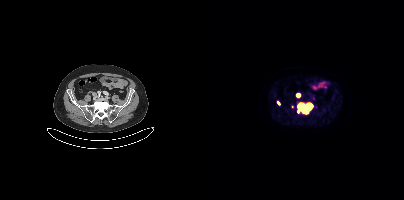
Findings: Coordinates are pixels of the whole 404×200 image, on the PET (right) panel. (showing 3 of 4 foci) PSMA-avid tumor lesion bounding boxes (x0,y0,x1,y1): [298,103,312,113]; [296,93,300,96]. Small PSMA-avid focus (2 to 4 PET voxels across) near (center x, center y): (278, 102).
Technique: Two-panel axial: CT | PSMA PET, [18F]PSMA-1007 tracer. acquired on Siemens Biograph mCT Flow 20.